Left: CT. Right: PSMA PET, same axial level, 18F-PSMA tracer. Slice 95 of 454. PET matrix 200×200, 4.1 mm in-plane voxel size.
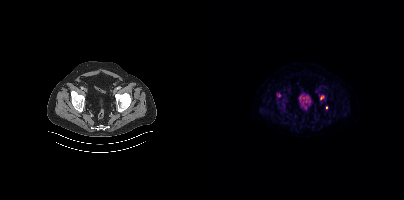
Coordinates are pixels of the whole 404×200 image, on the PET (right) panel. PSMA-avid tumor lesion bounding boxes:
| # | x0 | y0 | x1 | y1 |
|---|---|---|---|---|
| 1 | 320 | 95 | 324 | 100 |
| 2 | 277 | 93 | 280 | 97 |
Small PSMA-avid focus (2 to 4 PET voxels across) near (center x, center y): (326, 107).